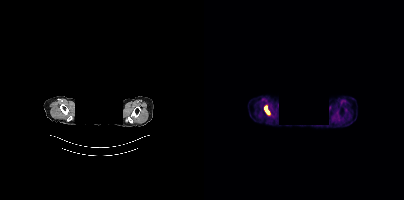
Coordinates are pixels of the whole 404×200 image, on the PET (right) panel. PSMA-avid tumor lesion bounding box (x0,y0,x1,y1): [265,107,268,113]. Paired axial CT (left) and PSMA PET (right), [18F]PSMA-1007 tracer. PET matrix 200×200, 4.1 mm in-plane voxel size. De-identified by setting a box covering the face to black before release.